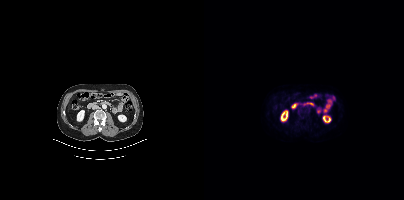
{"image_size":[404,200],"boxes_on":"pet_panel","coord_format":"x0,y0,x1,y1","psma_avid_lesions":false,"modality":"PSMA PET/CT","view":"axial","tracer":"[18F]PSMA-1007"}